- Two-panel axial: CT | PSMA PET, [18F]PSMA-1007 tracer
- slice position z = -1228 mm
- PET matrix 200×200, 4.1 mm in-plane voxel size
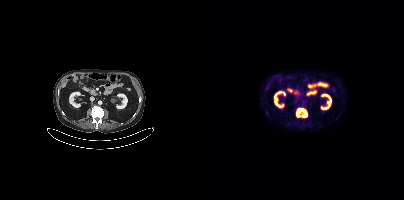
Findings: Coordinates are pixels of the whole 404×200 image, on the PET (right) panel. PSMA-avid tumor lesion bounding box (x1, y1, x2, y2): x1=296 y1=108 x2=307 y2=117.